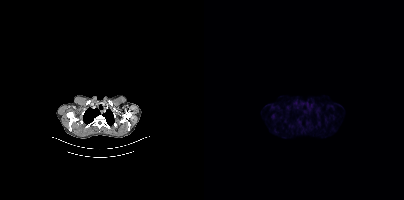
No PSMA-avid tumor lesions on this slice.